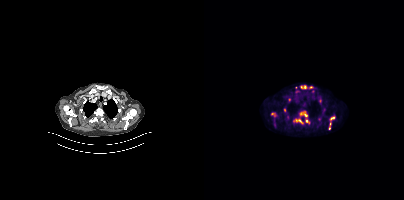
{"modality":"PSMA PET/CT","view":"axial","tracer":"18F","image_size":[404,200],"boxes_on":"pet_panel","coord_format":"x0,y0,x1,y1","partial":true,"lesion_bboxes":[[293,110,310,124],[273,118,276,128],[301,85,307,88],[330,116,334,120],[271,113,275,116],[329,122,331,129]],"small_foci_centers":[[289,100],[284,110],[311,86],[295,87]]}